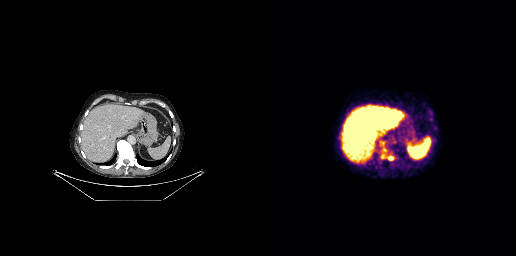
Coordinates are pixels of the whole 516×256 image, on the PET (right) panel. PSMA-avid tumor lesion bounding boxes (x1, y1, x2, y2): x1=387 y1=156 x2=393 y2=160 / x1=381 y1=154 x2=384 y2=158. Small PSMA-avid focus (2 to 4 PET voxels across) near (center x, center y): (384, 150).
modality: PSMA PET/CT | tracer: 18F | view: axial | PET matrix: 256×256